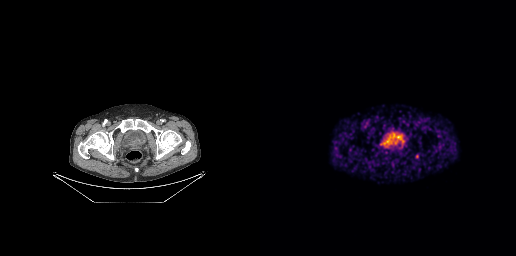
Technique: Paired axial CT (left) and PSMA PET (right), 68Ga-PSMA tracer.
Findings: No tumor lesions annotated on this slice.